- Paired axial CT (left) and PSMA PET (right), 18F-PSMA tracer
- acquired on GE Discovery 690
- slice position z = -398 mm
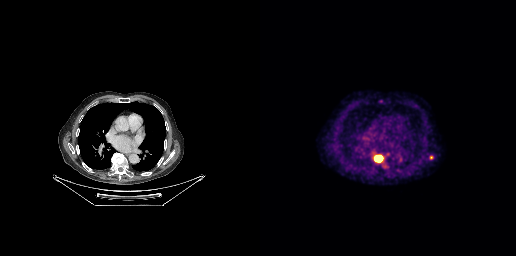
Findings: Coordinates are pixels of the whole 516×256 image, on the PET (right) panel. PSMA-avid tumor lesion bounding boxes (x1, y1, x2, y2): x1=371 y1=152 x2=383 y2=162 / x1=429 y1=155 x2=433 y2=159.